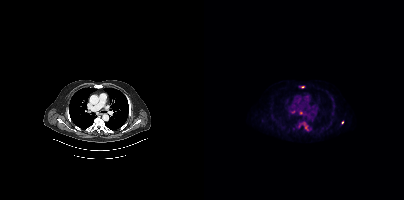
Coordinates are pixels of the whole 404×200 image, on the PET (right) panel. PSMA-avid tumor lesion bounding boxes (partial; 2 more foci not listed):
| # | x0 | y0 | x1 | y1 |
|---|---|---|---|---|
| 1 | 290 | 110 | 294 | 113 |
| 2 | 305 | 126 | 308 | 130 |
Small PSMA-avid foci (2 to 4 PET voxels across) near (center x, center y): (300, 112); (299, 126); (342, 122); (302, 86).
Paired axial CT (left) and PSMA PET (right), 18F tracer. Acquired on Siemens Biograph mCT Flow 20.